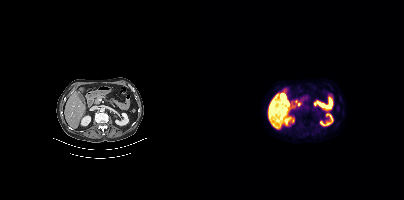
Negative for PSMA-avid disease on this slice. Paired axial CT (left) and PSMA PET (right), 18F-PSMA tracer. Slice position z = -1232 mm. PET matrix 200×200, 4.1 mm in-plane voxel size.